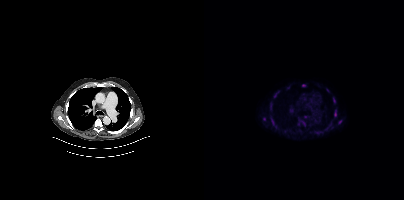
{"modality":"PSMA PET/CT","view":"axial","tracer":"18F","image_size":[404,200],"boxes_on":"pet_panel","coord_format":"x0,y0,x1,y1","partial":true,"lesion_bboxes":[[271,118,276,127],[334,110,336,117],[301,121,305,126],[274,92,278,97],[333,98,335,102],[270,103,271,109]],"small_foci_centers":[[303,85],[291,110],[264,119],[340,121],[327,90],[305,116],[317,132]]}